- Two-panel axial: CT | PSMA PET, [18F]PSMA-1007 tracer
- acquired on Siemens Biograph mCT Flow 20
- slice 250 of 401
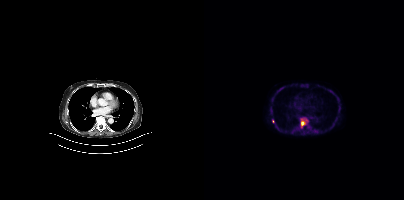
Findings: Coordinates are pixels of the whole 404×200 image, on the PET (right) panel. (showing 2 of 4 foci) PSMA-avid tumor lesion bounding box (x0, y0)-(x1, y1): (301, 117)-(307, 125). Small PSMA-avid focus (2 to 4 PET voxels across) near (center x, center y): (281, 88).